- Paired axial CT (left) and PSMA PET (right), 18F-PSMA tracer
- slice position z = -1566 mm
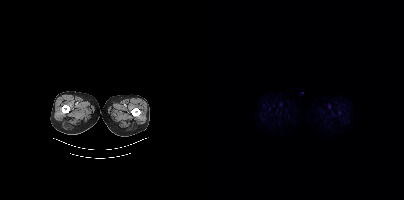
Findings: No tumor lesions annotated on this slice.